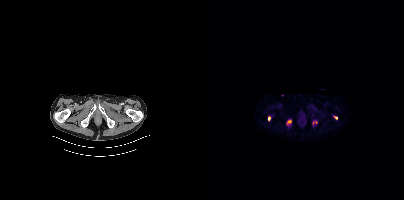
Paired axial CT (left) and PSMA PET (right), [18F]PSMA-1007 tracer. Slice position z = -892 mm.
Coordinates are pixels of the whole 404×200 image, on the PET (right) panel. PSMA-avid tumor lesion bounding boxes (partial; 1 more focus not listed):
| # | x0 | y0 | x1 | y1 |
|---|---|---|---|---|
| 1 | 287 | 120 | 291 | 123 |
Small PSMA-avid foci (2 to 4 PET voxels across) near (center x, center y): (269, 118); (336, 118); (316, 122).